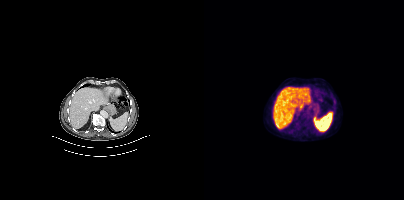
modality: PSMA PET/CT | tracer: [18F]PSMA-1007 | view: axial
Negative for PSMA-avid disease on this slice.